Two-panel axial: CT | PSMA PET, [18F]PSMA-1007 tracer. Acquired on Siemens Biograph mCT Flow 20. PET matrix 200×200, 4.1 mm in-plane voxel size.
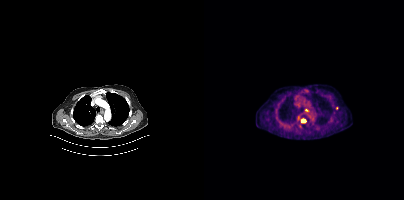
Coordinates are pixels of the whole 404×200 image, on the PET (right) panel. PSMA-avid tumor lesion bounding box (x0, y0)-(x1, y1): (301, 119)-(306, 122). Small PSMA-avid foci (2 to 4 PET voxels across) near (center x, center y): (306, 110) | (336, 108).